Left: CT. Right: PSMA PET, same axial level, [18F]PSMA-1007 tracer. PET matrix 200×200, 4.1 mm in-plane voxel size.
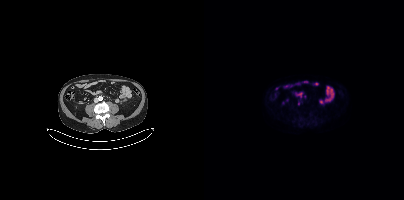
Coordinates are pixels of the whole 404×200 image, on the PET (right) panel. Small PSMA-avid foci (2 to 4 PET voxels across) near (center x, center y): (304, 96) | (298, 103).